Paired axial CT (left) and PSMA PET (right), 68Ga tracer. The face region was removed for patient privacy by blanking a rectangle over the head.
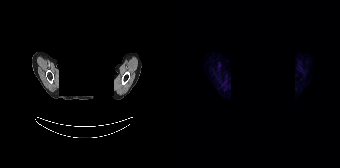
No PSMA-avid tumor lesions on this slice.